Paired axial CT (left) and PSMA PET (right), [18F]PSMA-1007 tracer. PET matrix 200×200, 4.1 mm in-plane voxel size.
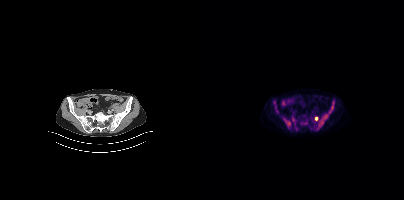
Coordinates are pixels of the whole 404×200 image, on the PET (right) panel. (showing 4 of 5 foci) PSMA-avid tumor lesion bounding boxes (x0,y0,x1,y1): [319,101,333,126] [283,118,291,128] [314,116,318,120]. Small PSMA-avid focus (2 to 4 PET voxels across) near (center x, center y): (277, 111).